modality: PSMA PET/CT | tracer: [18F]PSMA-1007 | view: axial | de-identification: head region blacked out before release
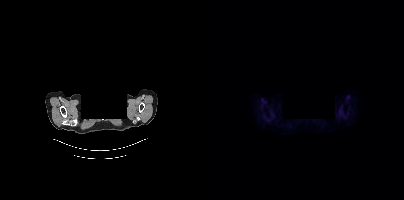
This slice has no annotated PSMA-avid lesion.